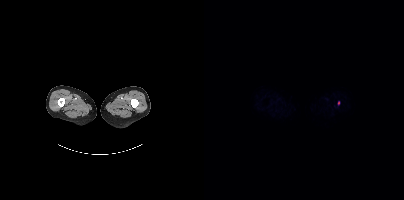
{"image_size":[404,200],"boxes_on":"pet_panel","coord_format":"x0,y0,x1,y1","lesion_bboxes":[],"small_foci_centers":[[338,102]],"modality":"PSMA PET/CT","view":"axial","tracer":"18F"}